modality: PSMA PET/CT | tracer: 68Ga-PSMA | view: axial
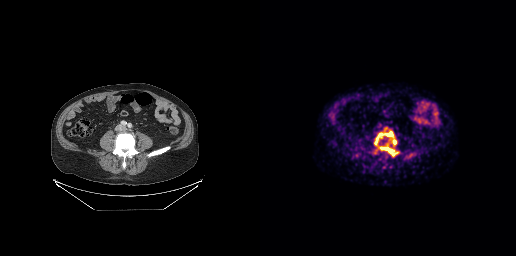
Coordinates are pixels of the whole 516×256 image, on the PET (right) panel. PSMA-avid tumor lesion bounding box (x0, y0)-(x1, y1): (374, 132)-(398, 156).